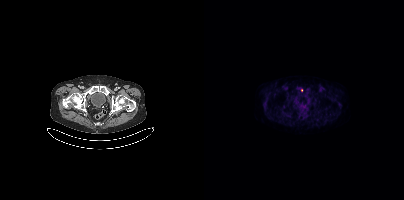
{"modality":"PSMA PET/CT","view":"axial","tracer":"18F","image_size":[404,200],"boxes_on":"pet_panel","coord_format":"x0,y0,x1,y1","lesion_bboxes":[],"small_foci_centers":[[301,90]]}